Left: CT. Right: PSMA PET, same axial level, [68Ga]Ga-PSMA-11 tracer. Slice 24 of 195.
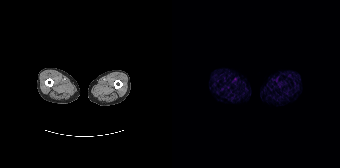
Negative for PSMA-avid disease on this slice.